Two-panel axial: CT | PSMA PET, 18F tracer. Slice 185 of 417. PET matrix 200×200, 4.1 mm in-plane voxel size.
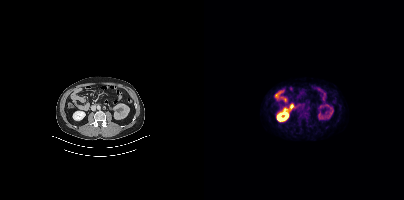
Negative for PSMA-avid disease on this slice.